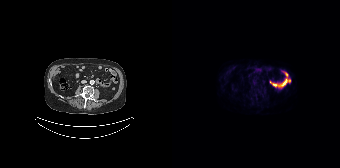
No PSMA-avid tumor lesions on this slice.